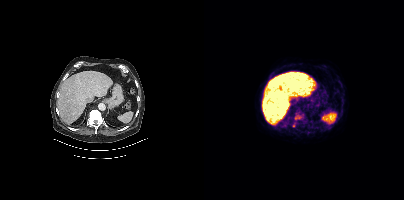
- Paired axial CT (left) and PSMA PET (right), [18F]PSMA-1007 tracer
- acquired on Siemens Biograph mCT Flow 20
- PET matrix 200×200, 4.1 mm in-plane voxel size
Findings: Only PSMA-avid lesion pieces thinner than 2 PET voxels on this slice (not listed).